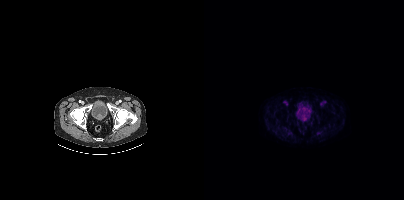
{"modality":"PSMA PET/CT","view":"axial","tracer":"[18F]PSMA-1007","image_size":[404,200],"boxes_on":"pet_panel","coord_format":"x0,y0,x1,y1","psma_avid_lesions":false}